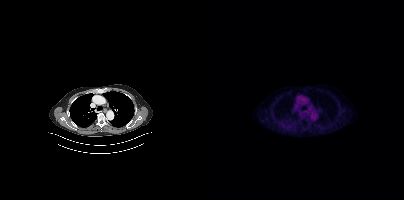
- Two-panel axial: CT | PSMA PET, 18F-PSMA tracer
Findings: No tumor lesions annotated on this slice.